- Paired axial CT (left) and PSMA PET (right), 18F-PSMA tracer
- acquired on Siemens Biograph mCT Flow 20
- slice 15 of 397
- PET matrix 200×200, 4.1 mm in-plane voxel size
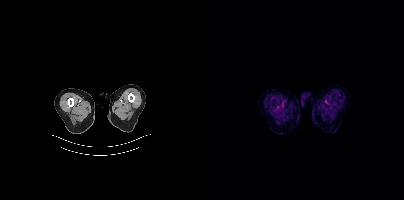
Findings: No PSMA-avid tumor lesions on this slice.